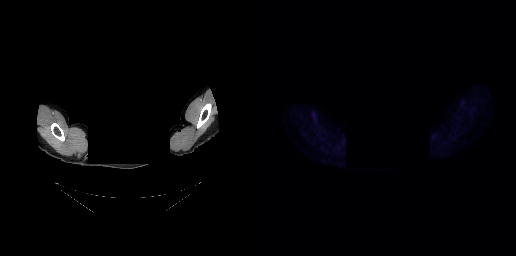
An anonymization step blacked out a rectangle over the head in this scan.
Negative for PSMA-avid disease on this slice.